Technique: Left: CT. Right: PSMA PET, same axial level, [18F]PSMA-1007 tracer. acquired on Siemens Biograph mCT Flow 20.
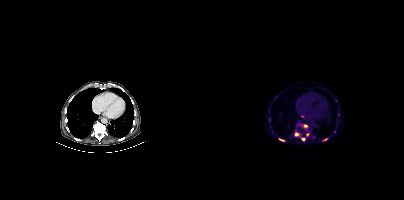
Findings: Coordinates are pixels of the whole 404×200 image, on the PET (right) panel. PSMA-avid tumor lesion bounding box (x0,y0,x1,y1): [323,138,327,141]. Small PSMA-avid foci (2 to 4 PET voxels across) near (center x, center y): (296, 134); (303, 139); (338, 114); (307, 134); (301, 125); (305, 125); (281, 139); (302, 116).